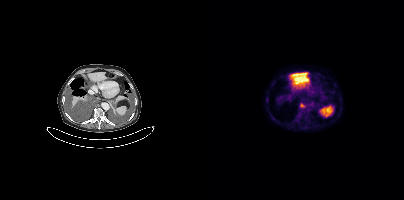
{"modality":"PSMA PET/CT","view":"axial","tracer":"18F-PSMA","image_size":[404,200],"boxes_on":"pet_panel","coord_format":"x0,y0,x1,y1","lesion_bboxes":[[300,104,305,107]]}